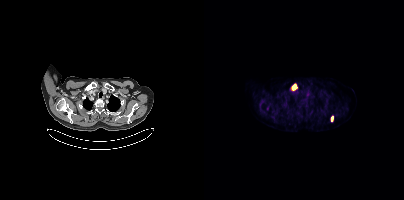
Coordinates are pixels of the whole 404×200 image, on the PET (right) panel. PSMA-avid tumor lesion bounding boxes (x0, y0)-(x1, y1): (292, 84)-(296, 89) | (331, 116)-(333, 121).